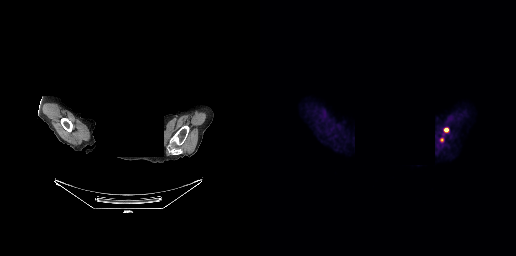
Coordinates are pixels of the whole 516×256 image, on the PET (right) panel. PSMA-avid tumor lesion bounding box (x0,y0,x1,y1): [444,128,448,132]. Small PSMA-avid focus (2 to 4 PET voxels across) near (center x, center y): (441, 139).
redaction: head region blanked (face removed) | modality: PSMA PET/CT | tracer: [18F]PSMA-1007 | view: axial | PET matrix: 256×256